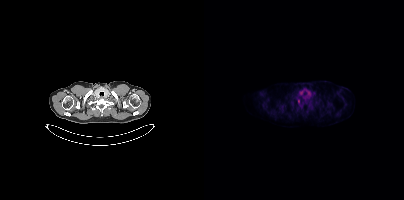
modality: PSMA PET/CT | tracer: [18F]PSMA-1007 | view: axial
This slice has no annotated PSMA-avid lesion.